- Two-panel axial: CT | PSMA PET, 18F-PSMA tracer
- acquired on GE Discovery 690
- slice 224 of 263
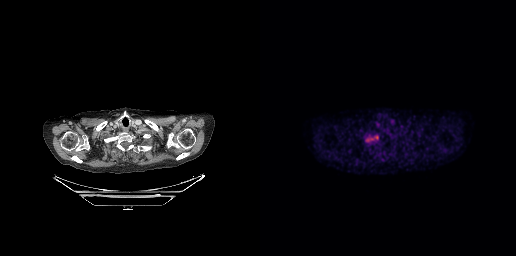
Findings: Coordinates are pixels of the whole 516×256 image, on the PET (right) panel. PSMA-avid tumor lesion bounding box (x0, y0)-(x1, y1): (365, 134)-(378, 142).